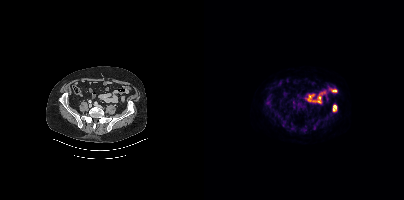
Paired axial CT (left) and PSMA PET (right), 18F-PSMA tracer. PET matrix 200×200, 4.1 mm in-plane voxel size. Coordinates are pixels of the whole 404×200 image, on the PET (right) panel. PSMA-avid tumor lesion bounding box (x0,y0,x1,y1): [332,104,337,111].